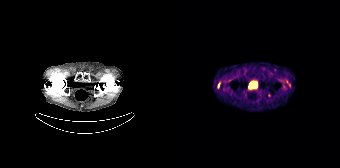
Findings: Coordinates are pixels of the whole 340×168 image, on the PET (right) panel. (showing 4 of 6 foci) PSMA-avid tumor lesion bounding box (x0, y0)-(x1, y1): (218, 83)-(220, 88). Small PSMA-avid foci (2 to 4 PET voxels across) near (center x, center y): (269, 95) | (289, 85) | (286, 81).
Technique: Two-panel axial: CT | PSMA PET, 68Ga tracer.